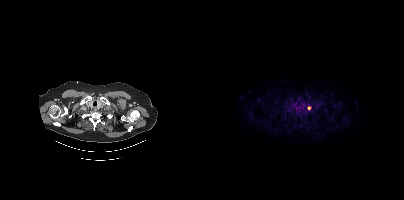
- Two-panel axial: CT | PSMA PET, [18F]PSMA-1007 tracer
- acquired on Siemens Biograph mCT Flow 20
Findings: Coordinates are pixels of the whole 404×200 image, on the PET (right) panel. Small PSMA-avid focus (2 to 4 PET voxels across) near (center x, center y): (309, 108).